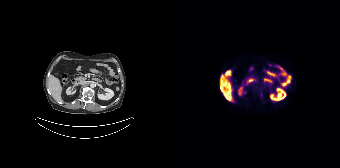
modality: PSMA PET/CT | tracer: [18F]PSMA-1007 | view: axial
Coordinates are pixels of the whole 340×168 image, on the PET (right) panel. Small PSMA-avid focus (2 to 4 PET voxels across) near (center x, center y): (221, 88).